Left: CT. Right: PSMA PET, same axial level, 18F tracer.
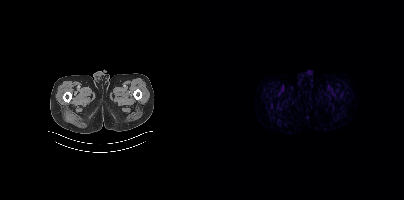
This slice has no annotated PSMA-avid lesion.